Two-panel axial: CT | PSMA PET, 18F tracer. Slice position z = -838 mm. PET matrix 200×200, 4.1 mm in-plane voxel size.
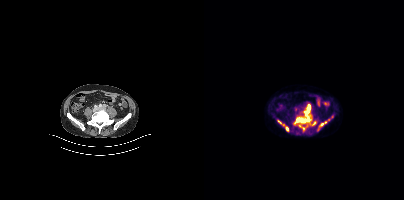
Coordinates are pixels of the whole 404×200 image, on the PET (right) panel. PSMA-avid tumor lesion bounding boxes (partial; 1 more focus not listed):
| # | x0 | y0 | x1 | y1 |
|---|---|---|---|---|
| 1 | 294 | 105 | 311 | 123 |
Small PSMA-avid foci (2 to 4 PET voxels across) near (center x, center y): (287, 128); (321, 124); (279, 121); (314, 123); (303, 128); (299, 125).